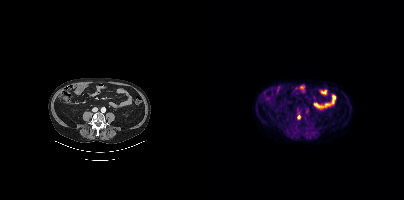
Findings: Coordinates are pixels of the whole 404×200 image, on the PET (right) panel. Small PSMA-avid focus (2 to 4 PET voxels across) near (center x, center y): (298, 116).
- Paired axial CT (left) and PSMA PET (right), 18F-PSMA tracer